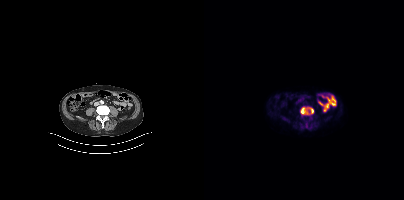
- Left: CT. Right: PSMA PET, same axial level, [18F]PSMA-1007 tracer
- PET matrix 200×200, 4.1 mm in-plane voxel size
Findings: Coordinates are pixels of the whole 404×200 image, on the PET (right) panel. PSMA-avid tumor lesion bounding box (x1, y1, x2, y2): x1=301 y1=107 x2=313 y2=114. Small PSMA-avid focus (2 to 4 PET voxels across) near (center x, center y): (306, 126).